Paired axial CT (left) and PSMA PET (right), 18F-PSMA tracer. Slice 158 of 263.
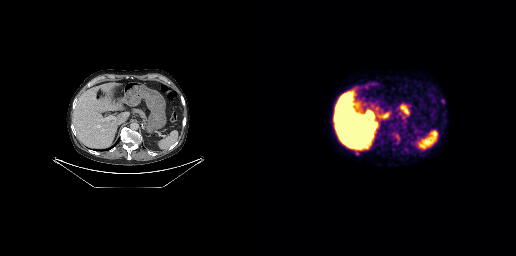
Coordinates are pixels of the whole 516×256 image, on the PET (right) panel. (showing 2 of 3 foci) PSMA-avid tumor lesion bounding boxes (x1, y1, x2, y2): x1=355 y1=150 x2=360 y2=155; x1=441 y1=99 x2=444 y2=103.